Technique: Left: CT. Right: PSMA PET, same axial level, 18F-PSMA tracer. acquired on Siemens Biograph mCT Flow 20.
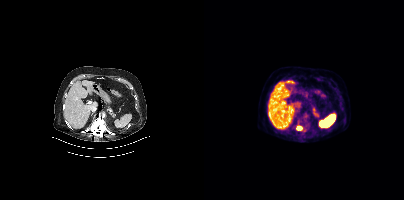
Findings: Coordinates are pixels of the whole 404×200 image, on the PET (right) panel. PSMA-avid tumor lesion bounding box (x0,y0,x1,y1): [297,126,301,129].